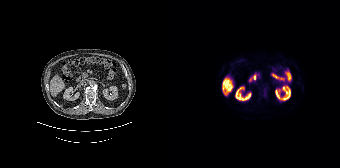
No tumor lesions annotated on this slice. Left: CT. Right: PSMA PET, same axial level, 18F tracer. Slice position z = -986 mm. PET matrix 168×168, 4.1 mm in-plane voxel size.